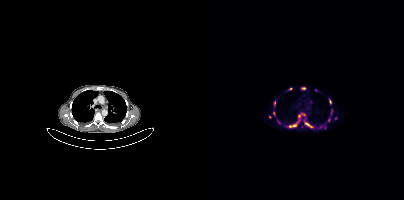
{"modality":"PSMA PET/CT","view":"axial","tracer":"[68Ga]Ga-PSMA-11","image_size":[404,200],"boxes_on":"pet_panel","coord_format":"x0,y0,x1,y1","partial":true,"lesion_bboxes":[[293,121,299,126],[305,123,311,127],[329,99,331,103],[274,101,275,106]],"small_foci_centers":[[303,114],[274,113],[303,88],[290,88],[299,116],[331,111],[290,126]]}